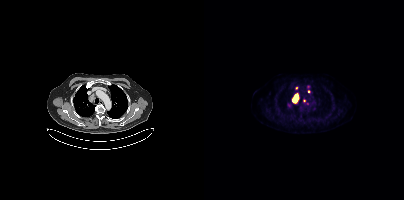
Findings: Coordinates are pixels of the whole 404×200 image, on the PET (right) panel. PSMA-avid tumor lesion bounding box (x0, y0)-(x1, y1): (292, 95)-(298, 102).
- Left: CT. Right: PSMA PET, same axial level, 18F tracer